Left: CT. Right: PSMA PET, same axial level, [68Ga]Ga-PSMA-11 tracer. Acquired on GE Discovery 690.
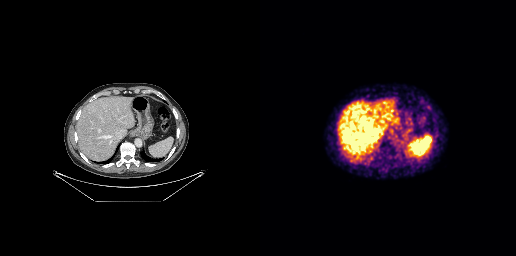
No tumor lesions annotated on this slice.